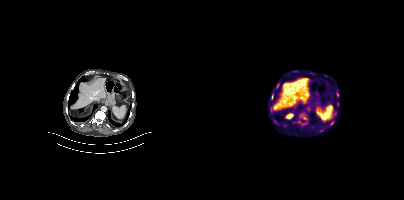
modality: PSMA PET/CT | tracer: [18F]PSMA-1007 | view: axial | PET matrix: 200×200
Coordinates are pixels of the whole 404×200 image, on the PET (right) panel. PSMA-avid tumor lesion bounding box (x0,y0,x1,y1): [271,93,273,97]. Small PSMA-avid foci (2 to 4 PET voxels across) near (center x, center y): (332, 122); (304, 118).